Left: CT. Right: PSMA PET, same axial level, 18F-PSMA tracer. Acquired on Siemens Biograph mCT Flow 20. PET matrix 200×200, 4.1 mm in-plane voxel size.
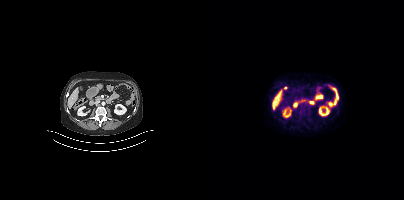
This slice has no annotated PSMA-avid lesion.